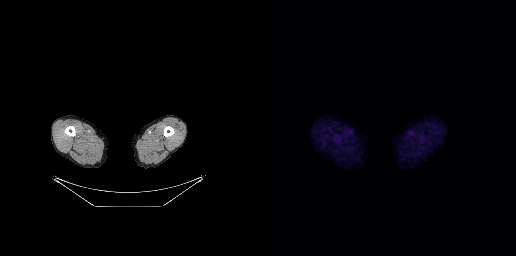
Paired axial CT (left) and PSMA PET (right), 18F tracer. Acquired on GE Discovery 690. This slice has no annotated PSMA-avid lesion.